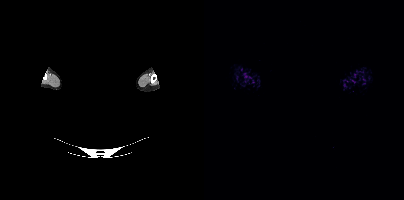
{"modality":"PSMA PET/CT","view":"axial","tracer":"18F","image_size":[404,200],"boxes_on":"pet_panel","coord_format":"x0,y0,x1,y1","psma_avid_lesions":false,"deidentification":"privacy mask over head"}